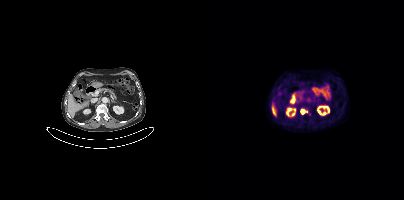
Findings: Coordinates are pixels of the whole 404×200 image, on the PET (right) panel. PSMA-avid tumor lesion bounding box (x1, y1, x2, y2): x1=301 y1=109 x2=307 y2=114.
- Paired axial CT (left) and PSMA PET (right), 18F-PSMA tracer
- acquired on Siemens Biograph mCT Flow 20
- PET matrix 200×200, 4.1 mm in-plane voxel size